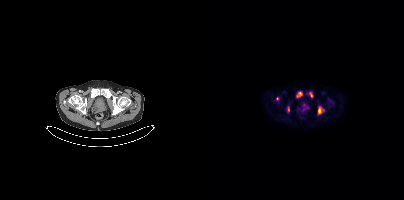
Technique: Paired axial CT (left) and PSMA PET (right), [18F]PSMA-1007 tracer. slice position z = -1494 mm.
Findings: Coordinates are pixels of the whole 404×200 image, on the PET (right) panel. PSMA-avid tumor lesion bounding boxes (x0,y0,x1,y1): [296,91,302,97] [318,107,322,112] [309,92,312,97] [287,106,289,111]. Small PSMA-avid focus (2 to 4 PET voxels across) near (center x, center y): (277, 98).